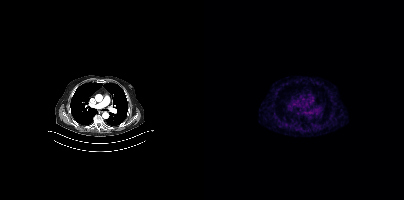
- Left: CT. Right: PSMA PET, same axial level, 68Ga-PSMA tracer
- slice position z = -1086 mm
Findings: Only PSMA-avid lesion pieces thinner than 2 PET voxels on this slice (not listed).